Two-panel axial: CT | PSMA PET, 18F-PSMA tracer. Slice position z = -1100 mm. PET matrix 200×200, 4.1 mm in-plane voxel size.
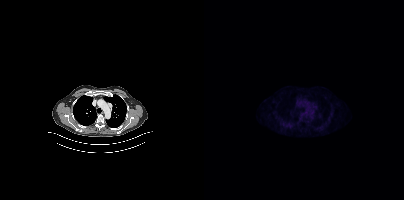
This slice has no annotated PSMA-avid lesion.